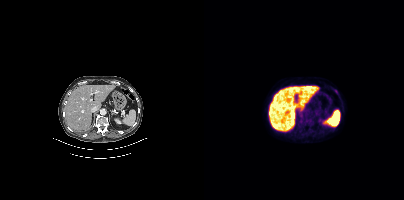
Findings: Coordinates are pixels of the whole 404×200 image, on the PET (right) panel. PSMA-avid tumor lesion bounding box (x0,y0,x1,y1): [334,89,337,93].
- Left: CT. Right: PSMA PET, same axial level, 18F-PSMA tracer
- PET matrix 200×200, 4.1 mm in-plane voxel size